Paired axial CT (left) and PSMA PET (right), 18F tracer. Slice position z = -726 mm. PET matrix 256×256, 2.7 mm in-plane voxel size.
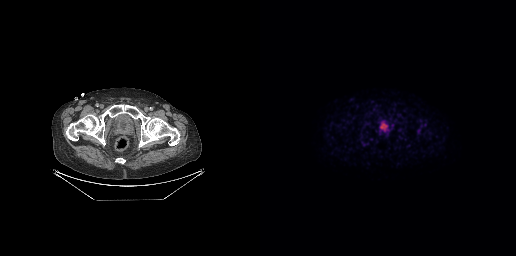
Coordinates are pixels of the whole 516×256 image, on the PET (right) panel. Small PSMA-avid focus (2 to 4 PET voxels across) near (center x, center y): (418, 131).